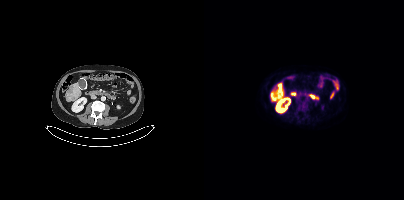
{"modality":"PSMA PET/CT","view":"axial","tracer":"18F","image_size":[404,200],"boxes_on":"pet_panel","coord_format":"x0,y0,x1,y1","lesion_bboxes":[],"small_foci_centers":[[279,84]]}